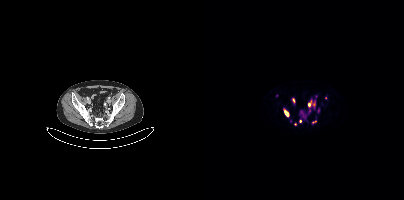
Findings: Coordinates are pixels of the whole 404×200 image, on the PET (right) panel. (showing 11 of 13 foci) PSMA-avid tumor lesion bounding boxes (x0, y0)-(x1, y1): (308, 100)-(315, 107); (302, 112)-(306, 118); (285, 111)-(288, 115); (308, 109)-(310, 113); (292, 98)-(294, 102); (318, 108)-(319, 112). Small PSMA-avid foci (2 to 4 PET voxels across) near (center x, center y): (314, 121); (276, 95); (300, 121); (325, 97); (290, 121).
- Left: CT. Right: PSMA PET, same axial level, 68Ga-PSMA tracer
- slice position z = -1441 mm
- PET matrix 200×200, 4.1 mm in-plane voxel size